Left: CT. Right: PSMA PET, same axial level, [18F]PSMA-1007 tracer.
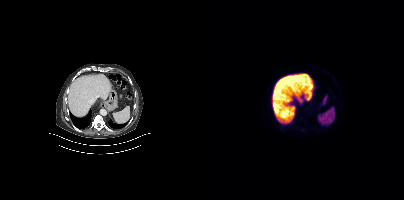
No tumor lesions annotated on this slice.